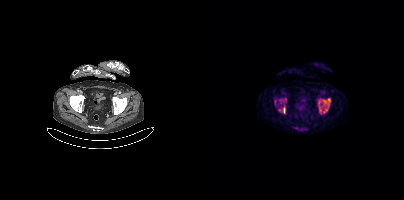
- Left: CT. Right: PSMA PET, same axial level, 18F-PSMA tracer
- PET matrix 200×200, 4.1 mm in-plane voxel size
Findings: Coordinates are pixels of the whole 404×200 image, on the PET (right) panel. (showing 8 of 11 foci) PSMA-avid tumor lesion bounding boxes (x1, y1, x2, y2): x1=322 y1=98 x2=330 y2=107 / x1=279 y1=98 x2=286 y2=103 / x1=283 y1=107 x2=285 y2=113 / x1=319 y1=106 x2=321 y2=111 / x1=275 y1=100 x2=276 y2=104. Small PSMA-avid foci (2 to 4 PET voxels across) near (center x, center y): (318, 102) / (326, 110) / (323, 111).